Two-panel axial: CT | PSMA PET, [18F]PSMA-1007 tracer. Slice 10 of 405. PET matrix 200×200, 4.1 mm in-plane voxel size.
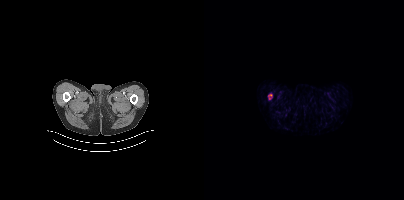
Coordinates are pixels of the whole 404×200 image, on the PET (right) panel. PSMA-avid tumor lesion bounding box (x0,y0,x1,y1): [268,94,272,99].